Technique: Paired axial CT (left) and PSMA PET (right), 18F tracer. acquired on Siemens Biograph mCT Flow 20. PET matrix 200×200, 4.1 mm in-plane voxel size.
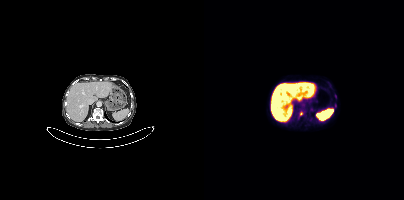
Findings: Coordinates are pixels of the whole 404×200 image, on the PET (right) panel. PSMA-avid tumor lesion bounding box (x0,y0,x1,y1): [299,111,303,115].